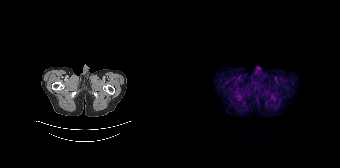
Negative for PSMA-avid disease on this slice. Left: CT. Right: PSMA PET, same axial level, 68Ga tracer. Slice position z = -1424 mm. PET matrix 168×168, 4.1 mm in-plane voxel size.